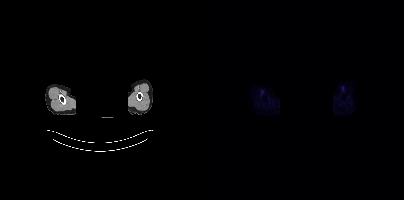
Findings: Negative for PSMA-avid disease on this slice.
Technique: Paired axial CT (left) and PSMA PET (right), 18F-PSMA tracer. slice position z = -311 mm.
Note: Head region blanked for anonymization (face removed).